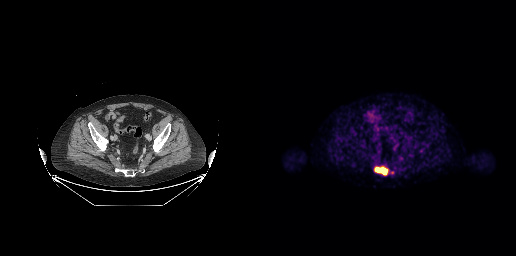
Left: CT. Right: PSMA PET, same axial level, 18F-PSMA tracer.
Coordinates are pixels of the whole 516×256 image, on the PET (right) panel. PSMA-avid tumor lesion bounding boxes:
| # | x0 | y0 | x1 | y1 |
|---|---|---|---|---|
| 1 | 374 | 166 | 388 | 175 |